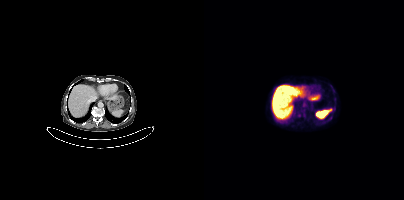
No tumor lesions annotated on this slice. Two-panel axial: CT | PSMA PET, 18F-PSMA tracer.